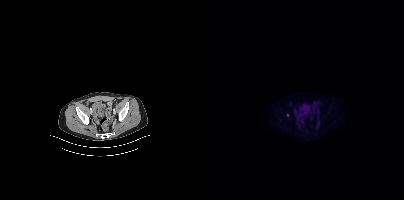
Coordinates are pixels of the whole 404×200 image, on the PET (right) panel. Small PSMA-avid focus (2 to 4 PET voxels across) near (center x, center y): (287, 115).